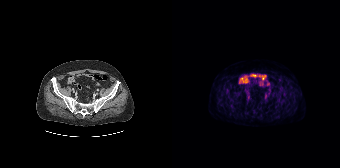
Only PSMA-avid lesion pieces thinner than 2 PET voxels on this slice (not listed). Paired axial CT (left) and PSMA PET (right), 18F-PSMA tracer. PET matrix 168×168, 4.1 mm in-plane voxel size.